- Paired axial CT (left) and PSMA PET (right), [18F]PSMA-1007 tracer
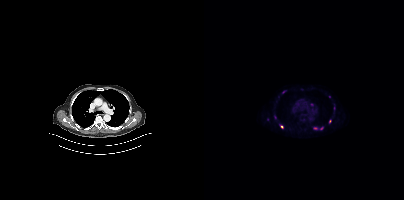
Findings: Coordinates are pixels of the whole 404×200 image, on the PET (right) panel. (showing 4 of 5 foci) Small PSMA-avid foci (2 to 4 PET voxels across) near (center x, center y): (315, 128); (329, 121); (281, 126); (321, 128).